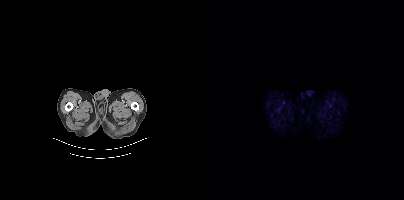
This slice has no annotated PSMA-avid lesion.